Technique: Left: CT. Right: PSMA PET, same axial level, 18F-PSMA tracer. acquired on GE Discovery 690. slice position z = -540 mm.
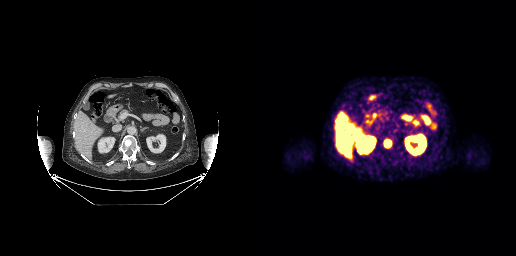
Findings: Coordinates are pixels of the whole 516×256 image, on the PET (right) panel. PSMA-avid tumor lesion bounding box (x0, y0)-(x1, y1): (383, 138)-(392, 148).